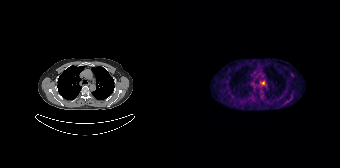
{"modality":"PSMA PET/CT","view":"axial","tracer":"68Ga-PSMA","image_size":[340,168],"boxes_on":"pet_panel","coord_format":"x0,y0,x1,y1","lesion_bboxes":[],"small_foci_centers":[[262,82]]}